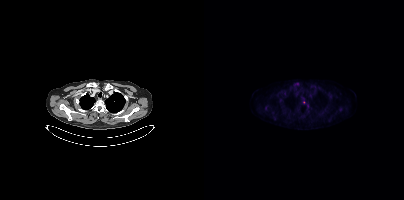
{"modality":"PSMA PET/CT","view":"axial","tracer":"18F-PSMA","image_size":[404,200],"boxes_on":"pet_panel","coord_format":"x0,y0,x1,y1","partial":true,"lesion_bboxes":[],"small_foci_centers":[[297,83]]}